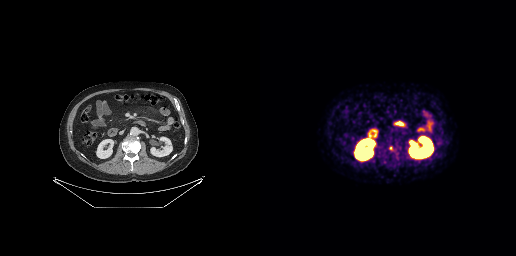
{"modality":"PSMA PET/CT","view":"axial","tracer":"68Ga","image_size":[516,256],"boxes_on":"pet_panel","coord_format":"x0,y0,x1,y1","lesion_bboxes":[[389,146,393,150]]}